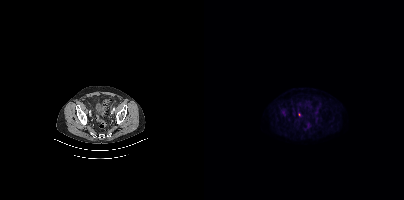
{"modality":"PSMA PET/CT","view":"axial","tracer":"[18F]PSMA-1007","image_size":[404,200],"boxes_on":"pet_panel","coord_format":"x0,y0,x1,y1","lesion_bboxes":[[280,109,287,116]]}